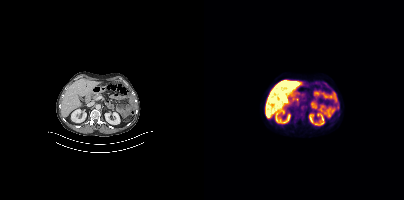
Findings: This slice has no annotated PSMA-avid lesion.
Technique: Paired axial CT (left) and PSMA PET (right), 18F-PSMA tracer. PET matrix 200×200, 4.1 mm in-plane voxel size.